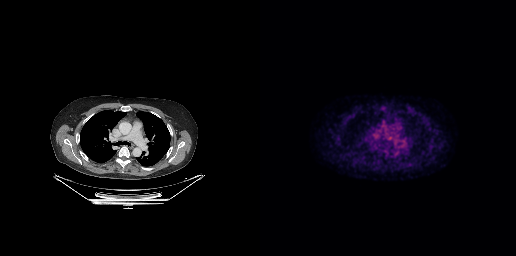
{"image_size":[516,256],"boxes_on":"pet_panel","coord_format":"x0,y0,x1,y1","psma_avid_lesions":false,"modality":"PSMA PET/CT","view":"axial","tracer":"18F"}